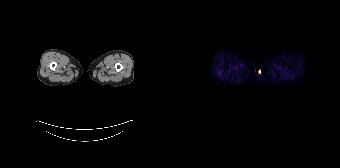
Paired axial CT (left) and PSMA PET (right), 68Ga tracer. Slice 12 of 195. PET matrix 168×168, 4.1 mm in-plane voxel size. No tumor lesions annotated on this slice.